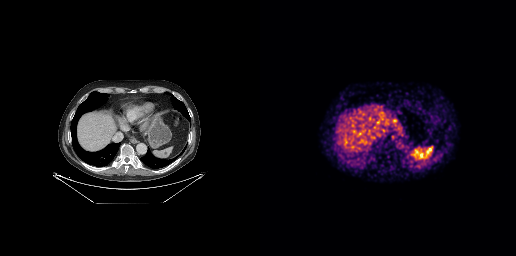
{"image_size":[516,256],"boxes_on":"pet_panel","coord_format":"x0,y0,x1,y1","lesion_bboxes":[[425,149,431,155]],"modality":"PSMA PET/CT","view":"axial","tracer":"[68Ga]Ga-PSMA-11"}